- the head region is masked for de-identification
- Paired axial CT (left) and PSMA PET (right), 18F-PSMA tracer
- slice 370 of 395
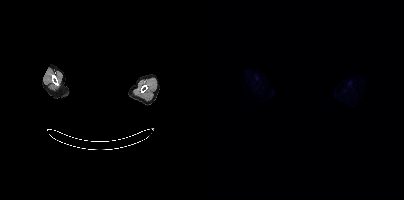
Findings: Negative for PSMA-avid disease on this slice.